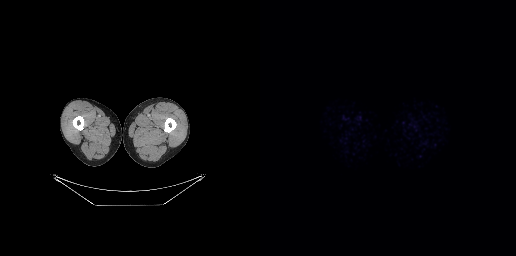
Findings: No PSMA-avid tumor lesions on this slice.
Technique: Two-panel axial: CT | PSMA PET, 18F tracer.